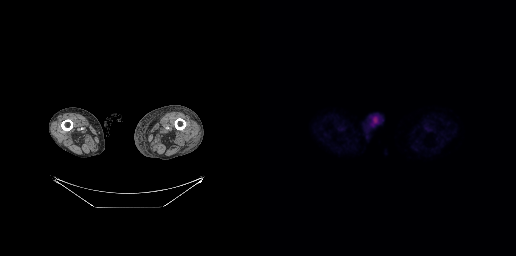
This slice has no annotated PSMA-avid lesion.